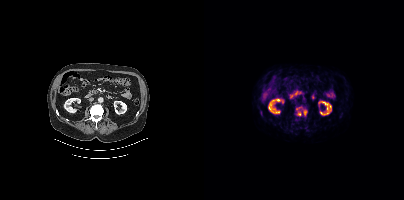
Technique: Two-panel axial: CT | PSMA PET, 18F-PSMA tracer. acquired on Siemens Biograph mCT Flow 20. PET matrix 200×200, 4.1 mm in-plane voxel size.
Findings: Coordinates are pixels of the whole 404×200 image, on the PET (right) panel. PSMA-avid tumor lesion bounding boxes (x0,y0,x1,y1): [296,107,301,115] [303,110,307,115].